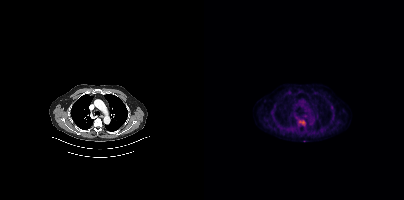
Coordinates are pixels of the whole 404×200 image, on the PET (right) panel. PSMA-avid tumor lesion bounding box (x0, y0)-(x1, y1): (299, 120)-(305, 125).
modality: PSMA PET/CT | tracer: 18F | view: axial | PET matrix: 200×200